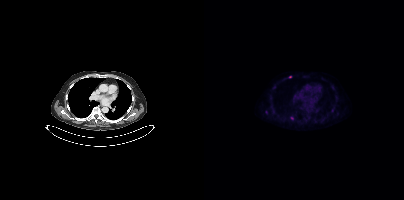
Findings: Coordinates are pixels of the whole 404×200 image, on the PET (right) panel. Small PSMA-avid foci (2 to 4 PET voxels across) near (center x, center y): (291, 118); (289, 76).
Technique: Paired axial CT (left) and PSMA PET (right), [18F]PSMA-1007 tracer. PET matrix 200×200, 4.1 mm in-plane voxel size.